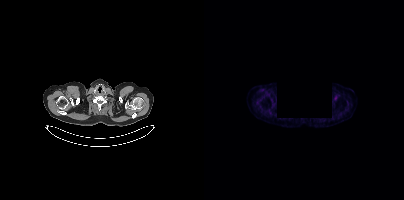
Findings: Negative for PSMA-avid disease on this slice.
Technique: Paired axial CT (left) and PSMA PET (right), 18F-PSMA tracer. slice 373 of 433.
Note: A region was redacted for de-identification by setting it to black.